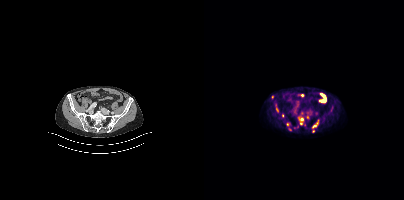
Coordinates are pixels of the whole 404×200 image, on the PET (right) panel. (showing 6 of 11 foci) PSMA-avid tumor lesion bounding boxes (x0,y0,x1,y1): [299,118,303,120]; [312,122,317,127]; [324,99,326,103]. Small PSMA-avid foci (2 to 4 PET voxels across) near (center x, center y): (301, 123); (290, 129); (276, 109).